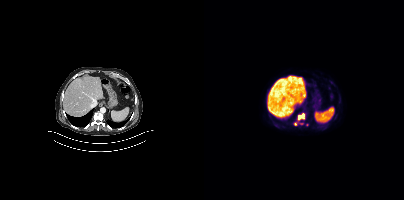
{"modality":"PSMA PET/CT","view":"axial","tracer":"18F","image_size":[404,200],"boxes_on":"pet_panel","coord_format":"x0,y0,x1,y1","partial":true,"lesion_bboxes":[[297,113,304,120]],"small_foci_centers":[[295,123],[301,123]]}